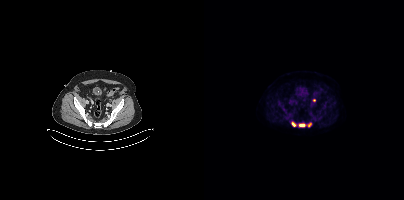
Coordinates are pixels of the whole 404×200 image, on the PET (right) panel. PSMA-avid tumor lesion bounding boxes:
| # | x0 | y0 | x1 | y1 |
|---|---|---|---|---|
| 1 | 298 | 123 | 305 | 127 |
| 2 | 291 | 121 | 296 | 126 |
Small PSMA-avid foci (2 to 4 PET voxels across) near (center x, center y): (309, 124); (314, 100).
Left: CT. Right: PSMA PET, same axial level, [18F]PSMA-1007 tracer. Slice position z = -1382 mm. PET matrix 200×200, 4.1 mm in-plane voxel size.